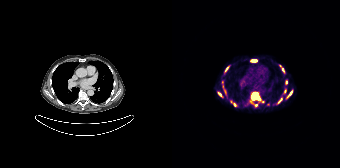
Findings: Coordinates are pixels of the whole 340×168 image, on the PET (right) panel. (showing 11 of 15 foci) PSMA-avid tumor lesion bounding boxes (x0,y0,x1,y1): [252,96,259,99] [251,60,256,61] [288,91,292,96] [282,68,284,72]. Small PSMA-avid foci (2 to 4 PET voxels across) near (center x, center y): (255, 93) (219, 94) (286, 82) (222, 82) (234, 104) (227, 68) (278, 101).
- Paired axial CT (left) and PSMA PET (right), [68Ga]Ga-PSMA-11 tracer
- acquired on Siemens Biograph 64-4R TruePoint
- slice position z = -434 mm
- PET matrix 168×168, 4.1 mm in-plane voxel size